Two-panel axial: CT | PSMA PET, 68Ga-PSMA tracer.
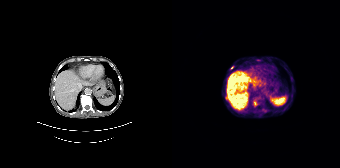
Coordinates are pixels of the whole 340×168 image, on the PET (right) panel. PSMA-avid tumor lesion bounding boxes:
| # | x0 | y0 | x1 | y1 |
|---|---|---|---|---|
| 1 | 252 | 99 | 259 | 107 |
| 2 | 256 | 59 | 260 | 61 |
| 3 | 225 | 96 | 227 | 100 |
| 4 | 262 | 109 | 266 | 111 |
Small PSMA-avid foci (2 to 4 PET voxels across) near (center x, center y): (291, 77); (232, 67).